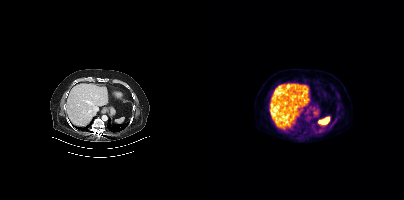
Technique: Paired axial CT (left) and PSMA PET (right), [18F]PSMA-1007 tracer. acquired on Siemens Biograph mCT Flow 20. PET matrix 200×200, 4.1 mm in-plane voxel size.
Findings: No tumor lesions annotated on this slice.